modality: PSMA PET/CT | tracer: 18F-PSMA | view: axial | PET matrix: 200×200
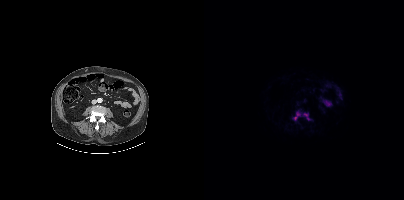
Coordinates are pixels of the whole 404×200 image, on the PET (right) panel. PSMA-avid tumor lesion bounding boxes (x1, y1, x2, y2): x1=293 y1=111 x2=300 y2=120 / x1=303 y1=113 x2=310 y2=120.